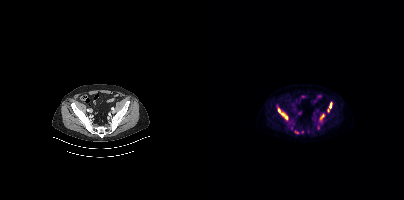
Technique: Left: CT. Right: PSMA PET, same axial level, 18F-PSMA tracer. acquired on Siemens Biograph mCT Flow 20. slice 92 of 407.
Findings: Coordinates are pixels of the whole 404×200 image, on the PET (right) panel. (showing 6 of 8 foci) PSMA-avid tumor lesion bounding boxes (x0,y0,x1,y1): [278,108,287,119]; [329,102,332,108]; [320,114,324,119]; [294,131,298,133]. Small PSMA-avid foci (2 to 4 PET voxels across) near (center x, center y): (328, 110); (302, 131).